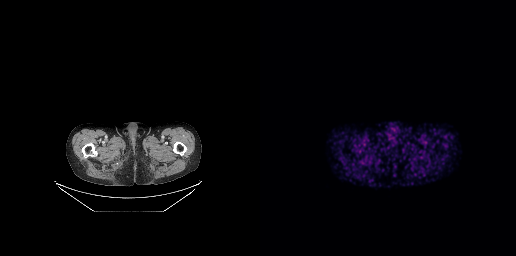
{"image_size":[516,256],"boxes_on":"pet_panel","coord_format":"x0,y0,x1,y1","psma_avid_lesions":false,"modality":"PSMA PET/CT","view":"axial","tracer":"[68Ga]Ga-PSMA-11"}